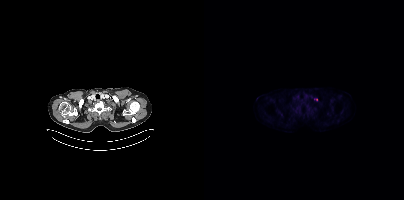
Coordinates are pixels of the whole 404×200 image, on the PET (right) panel. (showing 1 of 2 foci) Small PSMA-avid focus (2 to 4 PET voxels across) near (center x, center y): (316, 99).